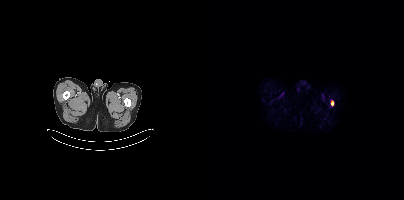
modality: PSMA PET/CT | tracer: 18F-PSMA | view: axial
Coordinates are pixels of the whole 404×200 image, on the PET (right) panel. PSMA-avid tumor lesion bounding box (x0,y0,x1,y1): [331,100,333,105].